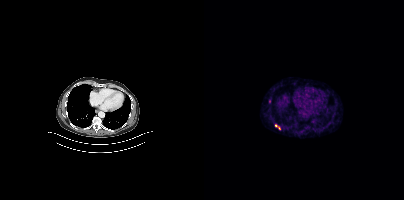
Coordinates are pixels of the whole 404×200 image, on the PET (right) panel. PSMA-avid tumor lesion bounding box (x0, y0)-(x1, y1): (275, 125)-(280, 129). Small PSMA-avid focus (2 to 4 PET voxels across) near (center x, center y): (269, 101).